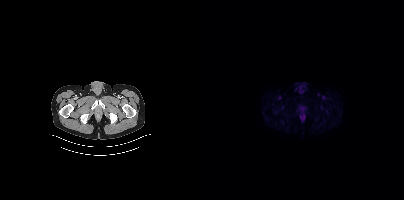
No PSMA-avid tumor lesions on this slice. Left: CT. Right: PSMA PET, same axial level, 18F-PSMA tracer. Acquired on Siemens Biograph mCT Flow 20. PET matrix 200×200, 4.1 mm in-plane voxel size.